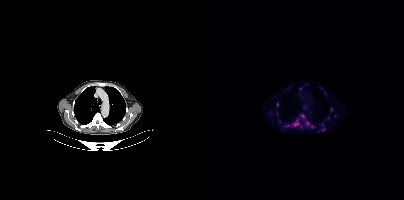
Coordinates are pixels of the whole 404×200 image, on the PET (right) panel. (showing 11 of 14 foci) PSMA-avid tumor lesion bounding boxes (x0,y0,x1,y1): [293,119,299,126] [301,114,304,118] [276,103,278,107] [285,125,289,126]. Small PSMA-avid foci (2 to 4 PET voxels across) near (center x, center y): (307, 123) (277, 113) (331, 109) (312, 126) (323, 129) (270, 112) (328, 117).